Technique: Paired axial CT (left) and PSMA PET (right), 18F-PSMA tracer. slice position z = -886 mm. PET matrix 200×200, 4.1 mm in-plane voxel size.
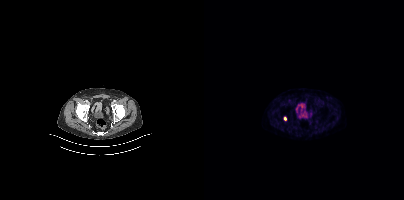
Findings: Coordinates are pixels of the whole 404×200 image, on the PET (right) panel. Small PSMA-avid focus (2 to 4 PET voxels across) near (center x, center y): (285, 118).